modality: PSMA PET/CT | tracer: [18F]PSMA-1007 | view: axial
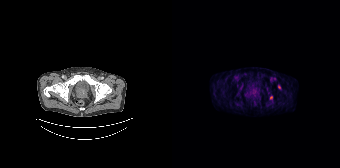
Coordinates are pixels of the whole 340×168 image, on the PET (right) panel. Small PSMA-avid foci (2 to 4 PET voxels across) near (center x, center y): (271, 97) / (279, 86).